Left: CT. Right: PSMA PET, same axial level, 68Ga tracer. Acquired on GE Discovery 690.
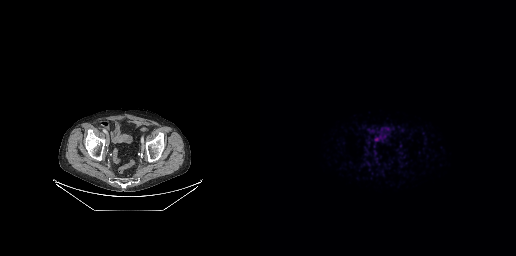
Negative for PSMA-avid disease on this slice.